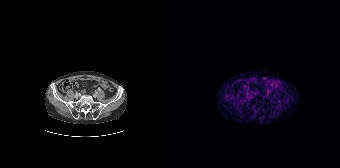
No PSMA-avid tumor lesions on this slice.